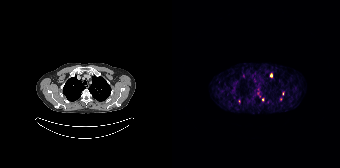
{"modality":"PSMA PET/CT","view":"axial","tracer":"[68Ga]Ga-PSMA-11","image_size":[340,168],"boxes_on":"pet_panel","coord_format":"x0,y0,x1,y1","partial":true,"lesion_bboxes":[[270,73,272,77]],"small_foci_centers":[[282,93],[239,101],[262,99]]}